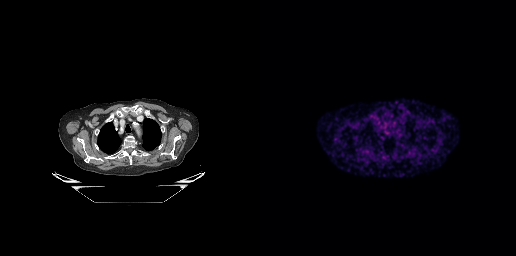
Paired axial CT (left) and PSMA PET (right), 68Ga tracer. PET matrix 256×256, 2.7 mm in-plane voxel size. Negative for PSMA-avid disease on this slice.